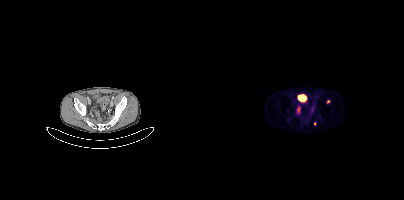
Coordinates are pixels of the whole 404×200 image, on the PET (right) panel. PSMA-avid tumor lesion bounding boxes (x0,y0,x1,y1): [297,106,300,113] [310,105,314,113]. Small PSMA-avid foci (2 to 4 PET voxels across) near (center x, center y): (315, 123) (328, 101). Left: CT. Right: PSMA PET, same axial level, 68Ga-PSMA tracer. Slice 81 of 409.